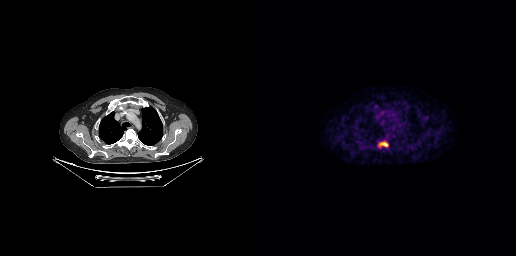
{"modality":"PSMA PET/CT","view":"axial","tracer":"18F-PSMA","image_size":[516,256],"boxes_on":"pet_panel","coord_format":"x0,y0,x1,y1","lesion_bboxes":[[378,141,388,147]]}